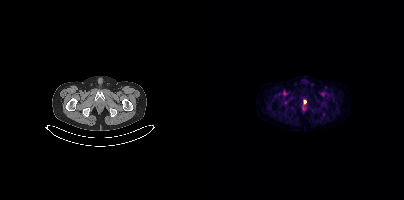
{"image_size":[404,200],"boxes_on":"pet_panel","coord_format":"x0,y0,x1,y1","lesion_bboxes":[],"small_foci_centers":[[305,101]],"modality":"PSMA PET/CT","view":"axial","tracer":"[18F]PSMA-1007"}